Technique: Left: CT. Right: PSMA PET, same axial level, 18F tracer. PET matrix 200×200, 4.1 mm in-plane voxel size.
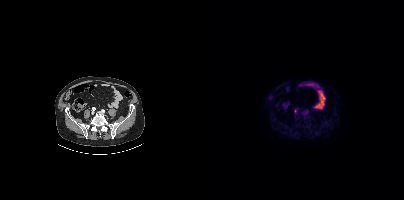
Findings: Only PSMA-avid lesion pieces thinner than 2 PET voxels on this slice (not listed).